Two-panel axial: CT | PSMA PET, [18F]PSMA-1007 tracer. Slice position z = -1554 mm.
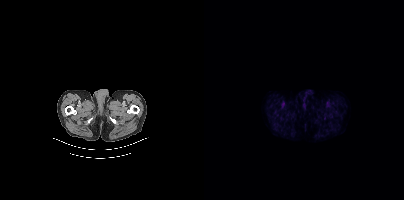
Negative for PSMA-avid disease on this slice.